Paired axial CT (left) and PSMA PET (right), 18F tracer. Acquired on GE Discovery 690.
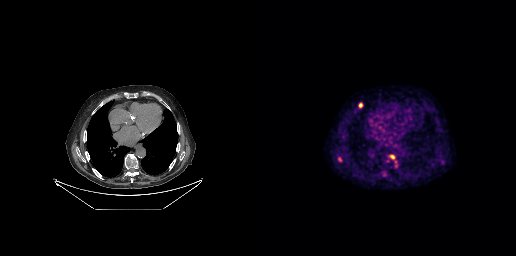
Coordinates are pixels of the whole 516×256 image, on the PET (right) panel. PSMA-avid tumor lesion bounding boxes:
| # | x0 | y0 | x1 | y1 |
|---|---|---|---|---|
| 1 | 338 | 157 | 342 | 161 |
| 2 | 390 | 155 | 394 | 159 |
| 3 | 359 | 103 | 362 | 107 |